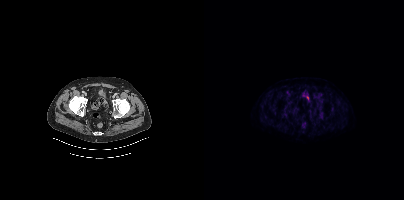
{"modality":"PSMA PET/CT","view":"axial","tracer":"18F-PSMA","image_size":[404,200],"boxes_on":"pet_panel","coord_format":"x0,y0,x1,y1","lesion_bboxes":[],"small_foci_centers":[[319,105],[320,115]]}